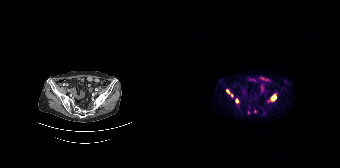
- Left: CT. Right: PSMA PET, same axial level, 68Ga tracer
- acquired on Siemens Biograph 64-4R TruePoint
- slice position z = -1486 mm
- PET matrix 168×168, 4.1 mm in-plane voxel size
Findings: Coordinates are pixels of the whole 340×168 image, on the PET (right) panel. (showing 5 of 6 foci) PSMA-avid tumor lesion bounding boxes (x0,y0,x1,y1): [267,95,276,102], [226,89,229,93]. Small PSMA-avid foci (2 to 4 PET voxels across) near (center x, center y): (237, 100), (248, 112), (231, 95).